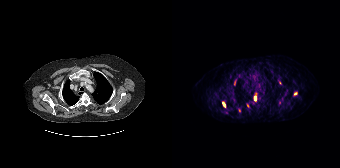
Paired axial CT (left) and PSMA PET (right), 68Ga tracer. Slice 160 of 195.
Coordinates are pixels of the whole 340×168 image, on the PET (right) panel. PSMA-avid tumor lesion bounding boxes (partial; 2 more foci not listed):
| # | x0 | y0 | x1 | y1 |
|---|---|---|---|---|
| 1 | 222 | 101 | 225 | 107 |
| 2 | 254 | 95 | 256 | 101 |
Small PSMA-avid foci (2 to 4 PET voxels across) near (center x, center y): (295, 93); (239, 110); (234, 83).